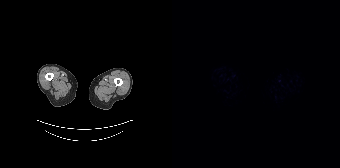
No PSMA-avid tumor lesions on this slice.